The face region was removed for patient privacy by blanking a rectangle over the head. Left: CT. Right: PSMA PET, same axial level, [18F]PSMA-1007 tracer. Acquired on Siemens Biograph mCT Flow 20. Slice position z = -178 mm.
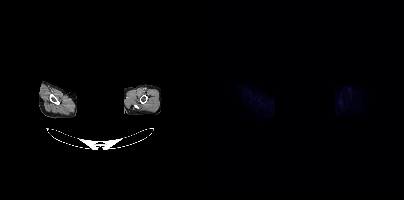
No tumor lesions annotated on this slice.